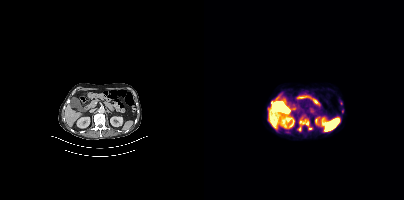
{"modality":"PSMA PET/CT","view":"axial","tracer":"[18F]PSMA-1007","image_size":[404,200],"boxes_on":"pet_panel","coord_format":"x0,y0,x1,y1","partial":true,"lesion_bboxes":[[298,121,312,131]],"small_foci_centers":[[342,111]]}